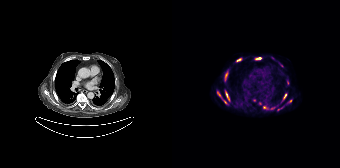
Left: CT. Right: PSMA PET, same axial level, [18F]PSMA-1007 tracer. Slice position z = -1164 mm. Coordinates are pixels of the whole 340×168 image, on the PET (right) panel. (showing 10 of 14 foci) PSMA-avid tumor lesion bounding boxes (x1, y1, x2, y2): x1=225 y1=72 x2=228 y2=80 / x1=225 y1=91 x2=229 y2=100 / x1=256 y1=57 x2=261 y2=59 / x1=283 y1=94 x2=286 y2=99 / x1=236 y1=58 x2=241 y2=61 / x1=217 y1=92 x2=220 y2=96. Small PSMA-avid foci (2 to 4 PET voxels across) near (center x, center y): (225, 102) / (264, 107) / (290, 101) / (278, 109).